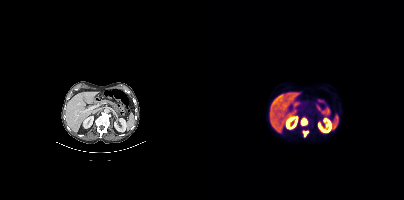
Two-panel axial: CT | PSMA PET, [18F]PSMA-1007 tracer. Slice 204 of 435. Coordinates are pixels of the whole 404×200 image, on the PET (right) panel. PSMA-avid tumor lesion bounding boxes (x0, y0)-(x1, y1): (301, 119)-(306, 124) / (303, 131)-(308, 135).